Two-panel axial: CT | PSMA PET, 18F-PSMA tracer. Slice position z = -89 mm. PET matrix 256×256, 2.7 mm in-plane voxel size. Privacy masking over the head, with the pixels inside a rectangle set to black.
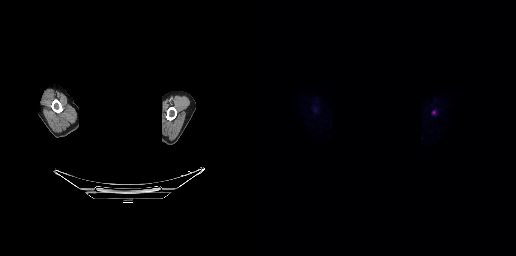
Coordinates are pixels of the whole 516×256 image, on the PET (right) panel. Small PSMA-avid focus (2 to 4 PET voxels across) near (center x, center y): (433, 112).